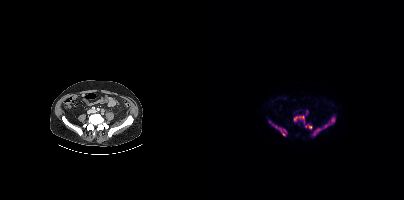
Two-panel axial: CT | PSMA PET, 18F-PSMA tracer. Coordinates are pixels of the whole 404×200 image, on the PET (right) panel. (showing 6 of 8 foci) PSMA-avid tumor lesion bounding boxes (x0, y0)-(x1, y1): (315, 118)-(335, 135); (293, 115)-(304, 123); (279, 128)-(286, 135); (305, 124)-(312, 128). Small PSMA-avid foci (2 to 4 PET voxels across) near (center x, center y): (276, 126); (311, 134).